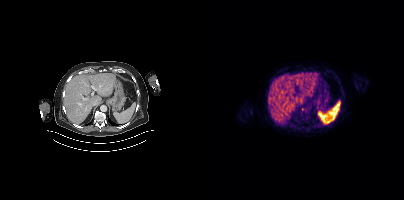
{"modality":"PSMA PET/CT","view":"axial","tracer":"[68Ga]Ga-PSMA-11","image_size":[404,200],"boxes_on":"pet_panel","coord_format":"x0,y0,x1,y1","partial":true,"lesion_bboxes":[]}